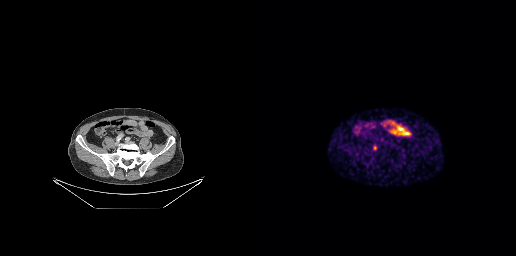
Findings: Coordinates are pixels of the whole 516×256 image, on the PET (right) panel. PSMA-avid tumor lesion bounding box (x0, y0)-(x1, y1): (373, 145)-(376, 150).
- Two-panel axial: CT | PSMA PET, 68Ga tracer
- slice 67 of 227
- PET matrix 256×256, 2.7 mm in-plane voxel size